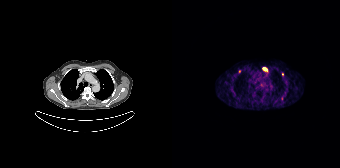
Two-panel axial: CT | PSMA PET, 68Ga-PSMA tracer. Acquired on Siemens Biograph 64-4R TruePoint. Slice position z = -864 mm.
Coordinates are pixels of the whole 340×168 image, on the PET (right) panel. PSMA-avid tumor lesion bounding boxes:
| # | x0 | y0 | x1 | y1 |
|---|---|---|---|---|
| 1 | 262 | 67 | 266 | 69 |
Small PSMA-avid foci (2 to 4 PET voxels across) near (center x, center y): (239, 71); (282, 74).